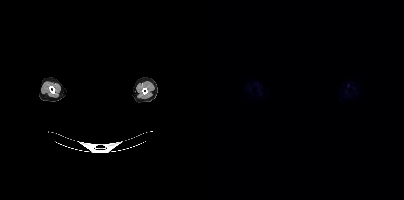
Negative for PSMA-avid disease on this slice. Left: CT. Right: PSMA PET, same axial level, [18F]PSMA-1007 tracer. Slice position z = -807 mm. The head region is masked for de-identification.